- Paired axial CT (left) and PSMA PET (right), [18F]PSMA-1007 tracer
- slice 301 of 375
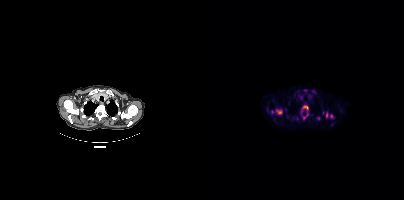
Findings: Coordinates are pixels of the whole 404×200 image, on the PET (right) panel. (showing 7 of 10 foci) PSMA-avid tumor lesion bounding boxes (x0,y0,x1,y1): [275,109,282,114] [302,105,308,109] [326,112,328,117]. Small PSMA-avid foci (2 to 4 PET voxels across) near (center x, center y): (331, 115) (272, 111) (318, 118) (304, 117).